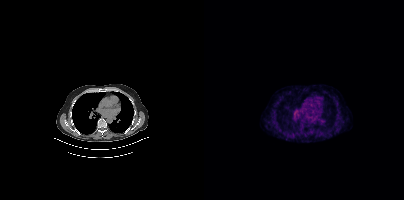
No PSMA-avid tumor lesions on this slice.